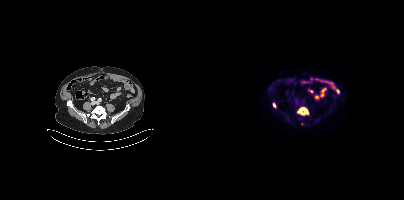
Coordinates are pixels of the whole 404×200 image, on the PET (right) panel. (showing 2 of 3 foci) PSMA-avid tumor lesion bounding boxes (x0, y0)-(x1, y1): (297, 107)-(308, 115); (273, 103)-(276, 107).
modality: PSMA PET/CT | tracer: [18F]PSMA-1007 | view: axial | PET matrix: 200×200